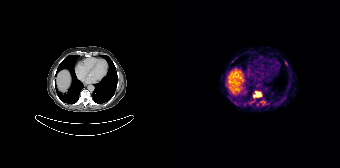
Technique: Paired axial CT (left) and PSMA PET (right), 68Ga tracer. slice 96 of 165. PET matrix 168×168, 4.1 mm in-plane voxel size.
Findings: Coordinates are pixels of the whole 340×168 image, on the PET (right) panel. (showing 3 of 5 foci) PSMA-avid tumor lesion bounding boxes (x1, y1, x2, y2): x1=253 y1=91 x2=261 y2=97 | x1=234 y1=102 x2=238 y2=104. Small PSMA-avid focus (2 to 4 PET voxels across) near (center x, center y): (232, 61).